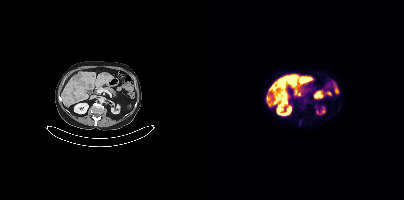
modality: PSMA PET/CT | tracer: 18F | view: axial
Coordinates are pixels of the whole 404×200 image, on the PET (right) panel. PSMA-avid tumor lesion bounding boxes (x0, y0)-(x1, y1): (301, 76)-(307, 81) / (282, 76)-(288, 81) / (290, 80)-(295, 84) / (277, 82)-(281, 86).